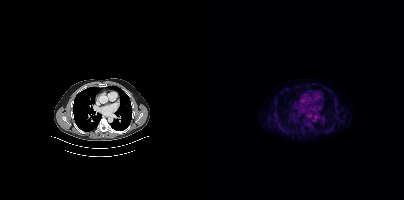
- Two-panel axial: CT | PSMA PET, [18F]PSMA-1007 tracer
- slice 286 of 417
Findings: No PSMA-avid tumor lesions on this slice.